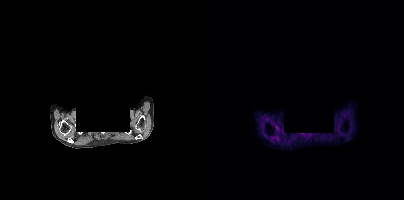
No PSMA-avid tumor lesions on this slice. A rectangular block over the head has been blanked out for de-identification. Left: CT. Right: PSMA PET, same axial level, [18F]PSMA-1007 tracer. PET matrix 200×200, 4.1 mm in-plane voxel size.